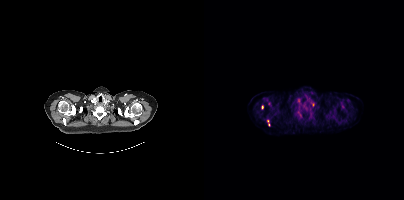
Coordinates are pixels of the whole 404×200 image, on the PET (right) panel. (showing 2 of 5 foci) Small PSMA-avid foci (2 to 4 PET voxels across) near (center x, center y): (268, 103); (262, 107).